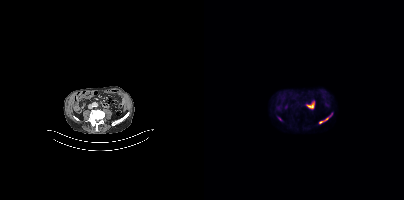
Coordinates are pixels of the whole 404×200 image, on the PET (right) panel. PSMA-avid tumor lesion bounding box (x0, y0)-(x1, y1): (319, 113)-(332, 124). Small PSMA-avid focus (2 to 4 PET voxels across) near (center x, center y): (279, 118). Paired axial CT (left) and PSMA PET (right), 18F tracer. Acquired on Siemens Biograph mCT Flow 20. Slice position z = 136 mm. PET matrix 200×200, 4.1 mm in-plane voxel size.